Technique: Paired axial CT (left) and PSMA PET (right), 18F tracer. slice 228 of 401. PET matrix 200×200, 4.1 mm in-plane voxel size.
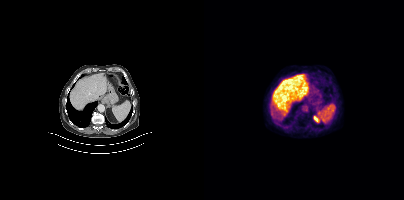
Findings: This slice has no annotated PSMA-avid lesion.